Two-panel axial: CT | PSMA PET, 18F-PSMA tracer. Slice position z = -226 mm. The face region was removed for patient privacy by blanking a rectangle over the head.
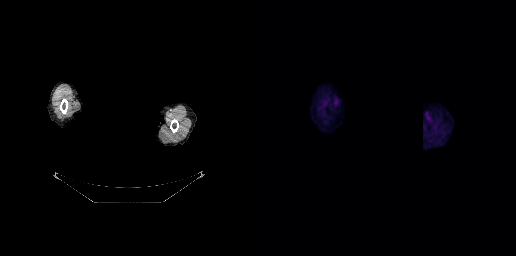
No PSMA-avid tumor lesions on this slice.